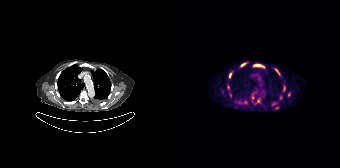
Two-panel axial: CT | PSMA PET, [68Ga]Ga-PSMA-11 tracer.
Coordinates are pixels of the whole 340×168 image, on the PET (right) panel. PSMA-avid tumor lesion bounding boxes (partial; 2 more foci not listed):
| # | x0 | y0 | x1 | y1 |
|---|---|---|---|---|
| 1 | 253 | 64 | 264 | 68 |
| 2 | 275 | 69 | 280 | 76 |
| 3 | 241 | 62 | 246 | 66 |
| 4 | 229 | 73 | 231 | 77 |
| 5 | 283 | 86 | 285 | 90 |
Small PSMA-avid foci (2 to 4 PET voxels across) near (center x, center y): (288, 94); (276, 107); (228, 87); (280, 97); (258, 101).